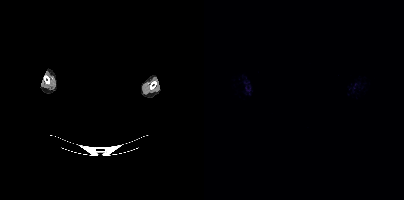
- the head region is masked for de-identification
- Two-panel axial: CT | PSMA PET, 18F tracer
- slice position z = -238 mm
- PET matrix 200×200, 4.1 mm in-plane voxel size
Findings: No tumor lesions annotated on this slice.